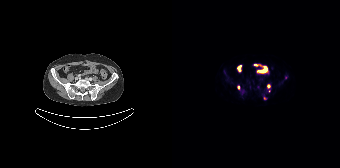
Findings: Coordinates are pixels of the whole 340×168 image, on the PET (right) panel. (showing 2 of 5 foci) PSMA-avid tumor lesion bounding box (x0,y0,x1,y1): [267,84,270,88]. Small PSMA-avid focus (2 to 4 PET voxels across) near (center x, center y): (238, 87).
- Paired axial CT (left) and PSMA PET (right), 18F tracer